Left: CT. Right: PSMA PET, same axial level, 18F-PSMA tracer. Acquired on Siemens Biograph mCT Flow 20. Slice position z = -1649 mm.
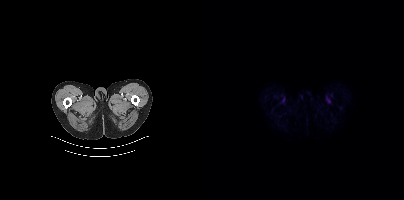
This slice has no annotated PSMA-avid lesion.